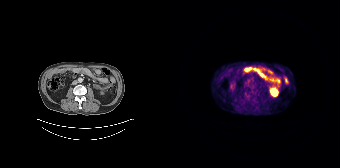
No tumor lesions annotated on this slice.